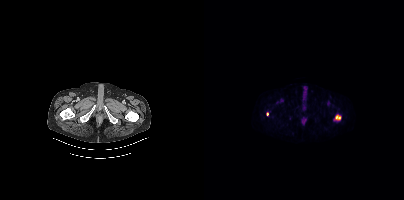
Two-panel axial: CT | PSMA PET, 18F tracer. Acquired on Siemens Biograph mCT Flow 20. Slice position z = -1472 mm. Coordinates are pixels of the whole 404×200 image, on the PET (right) panel. PSMA-avid tumor lesion bounding box (x0, y0)-(x1, y1): (335, 114)-(341, 120). Small PSMA-avid foci (2 to 4 PET voxels across) near (center x, center y): (282, 100) / (267, 114).